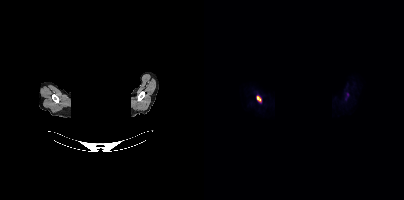
Findings: Coordinates are pixels of the whole 404×200 image, on the PET (right) panel. PSMA-avid tumor lesion bounding box (x0, y0)-(x1, y1): (256, 96)-(261, 102).
- Left: CT. Right: PSMA PET, same axial level, 18F tracer
- slice 355 of 395
- PET matrix 200×200, 4.1 mm in-plane voxel size
- head region blanked for anonymization (face removed)